- Paired axial CT (left) and PSMA PET (right), 68Ga tracer
- acquired on Siemens Biograph mCT Flow 20
- PET matrix 200×200, 4.1 mm in-plane voxel size
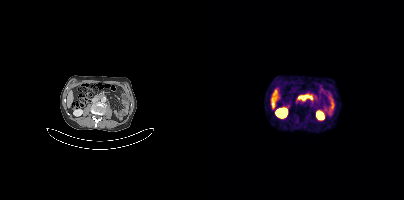
Findings: No PSMA-avid tumor lesions on this slice.